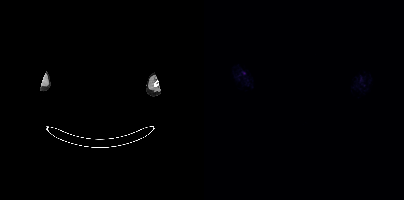
Facial anatomy redacted by setting a rectangular region of the head to black. Left: CT. Right: PSMA PET, same axial level, [18F]PSMA-1007 tracer. PET matrix 200×200, 4.1 mm in-plane voxel size. No tumor lesions annotated on this slice.